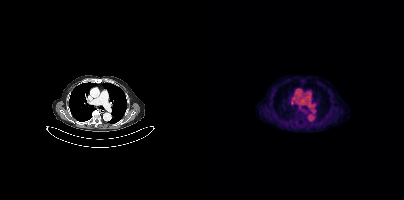
Coordinates are pixels of the whole 404×200 image, on the PET (right) panel. Small PSMA-avid foci (2 to 4 PET voxels across) near (center x, center y): (291, 103) | (299, 107).